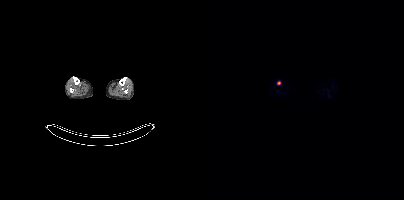
Coordinates are pixels of the whole 404×200 image, on the PET (right) panel. Small PSMA-avid focus (2 to 4 PET voxels across) near (center x, center y): (278, 82).